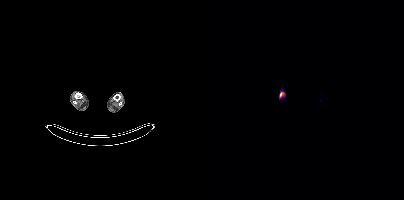
Technique: Paired axial CT (left) and PSMA PET (right), 18F tracer. acquired on Siemens Biograph mCT Flow 20. slice 108 of 963.
Findings: Coordinates are pixels of the whole 404×200 image, on the PET (right) panel. PSMA-avid tumor lesion bounding box (x1, y1, x2, y2): x1=279 y1=91 x2=284 y2=97.